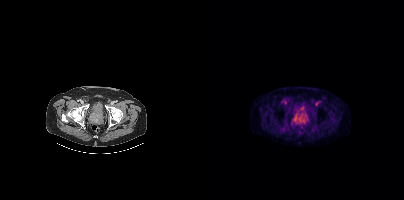
Findings: Coordinates are pixels of the whole 404×200 image, on the PET (right) panel. (showing 2 of 3 foci) PSMA-avid tumor lesion bounding box (x0, y0)-(x1, y1): (299, 113)-(306, 121). Small PSMA-avid focus (2 to 4 PET voxels across) near (center x, center y): (295, 117).
Technique: Two-panel axial: CT | PSMA PET, [18F]PSMA-1007 tracer. slice position z = -1328 mm. PET matrix 200×200, 4.1 mm in-plane voxel size.